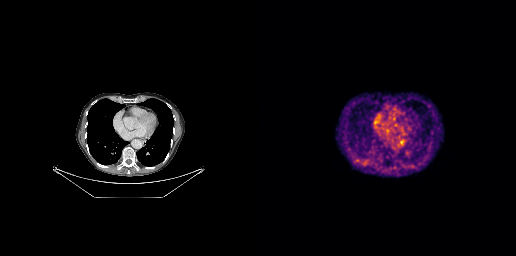
This slice has no annotated PSMA-avid lesion. Paired axial CT (left) and PSMA PET (right), [68Ga]Ga-PSMA-11 tracer. Acquired on GE Discovery 690. Slice position z = -452 mm.